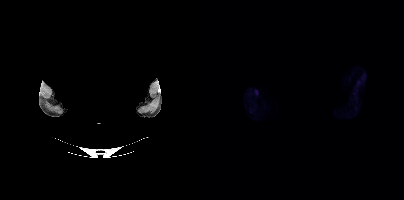
Technique: Left: CT. Right: PSMA PET, same axial level, 18F-PSMA tracer. acquired on Siemens Biograph mCT Flow 20. slice position z = -166 mm. PET matrix 200×200, 4.1 mm in-plane voxel size.
Note: Facial anatomy redacted by setting a rectangular region of the head to black.
Findings: No tumor lesions annotated on this slice.